Technique: Paired axial CT (left) and PSMA PET (right), [18F]PSMA-1007 tracer. PET matrix 200×200, 4.1 mm in-plane voxel size.
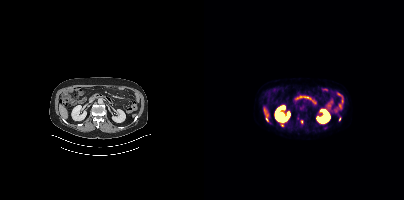
Findings: Coordinates are pixels of the whole 404×200 image, on the PET (right) panel. PSMA-avid tumor lesion bounding box (x0, y0)-(x1, y1): (266, 117)-(268, 121). Small PSMA-avid focus (2 to 4 PET voxels across) near (center x, center y): (339, 119).